- Two-panel axial: CT | PSMA PET, 68Ga tracer
- acquired on Siemens Biograph mCT Flow 20
- PET matrix 200×200, 4.1 mm in-plane voxel size
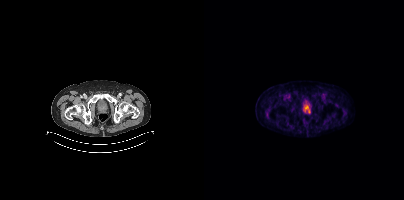
Findings: Coordinates are pixels of the whole 404×200 image, on the PET (right) panel. Small PSMA-avid focus (2 to 4 PET voxels across) near (center x, center y): (309, 112).